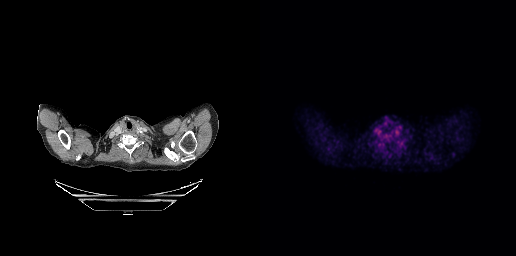
Left: CT. Right: PSMA PET, same axial level, 18F-PSMA tracer. Slice position z = -124 mm. PET matrix 256×256, 2.7 mm in-plane voxel size. This slice has no annotated PSMA-avid lesion.